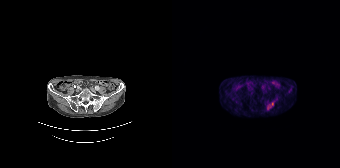
Paired axial CT (left) and PSMA PET (right), 68Ga tracer. PET matrix 168×168, 4.1 mm in-plane voxel size. Only PSMA-avid lesion pieces thinner than 2 PET voxels on this slice (not listed).